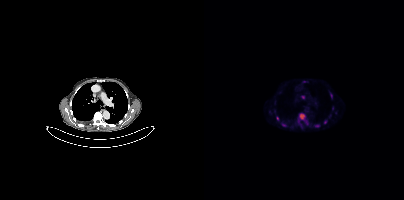
{"image_size":[404,200],"boxes_on":"pet_panel","coord_format":"x0,y0,x1,y1","lesion_bboxes":[[299,113,304,119],[315,125,319,126]],"small_foci_centers":[[302,97],[325,122],[331,95],[277,118],[284,124]],"modality":"PSMA PET/CT","view":"axial","tracer":"[18F]PSMA-1007"}